- Two-panel axial: CT | PSMA PET, [68Ga]Ga-PSMA-11 tracer
- slice position z = -1364 mm
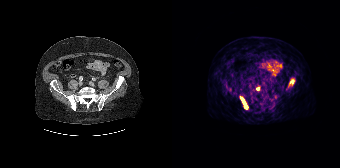
Findings: Coordinates are pixels of the whole 340×168 image, on the PET (right) panel. PSMA-avid tumor lesion bounding boxes (x0, y0)-(x1, y1): (240, 97)-(248, 109) | (290, 79)-(294, 84). Small PSMA-avid focus (2 to 4 PET voxels across) near (center x, center y): (257, 88).